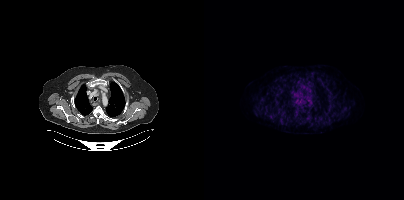
Two-panel axial: CT | PSMA PET, 18F tracer. PET matrix 200×200, 4.1 mm in-plane voxel size. No tumor lesions annotated on this slice.